- Two-panel axial: CT | PSMA PET, [18F]PSMA-1007 tracer
- PET matrix 200×200, 4.1 mm in-plane voxel size
- face de-identified by blanking a block of the head
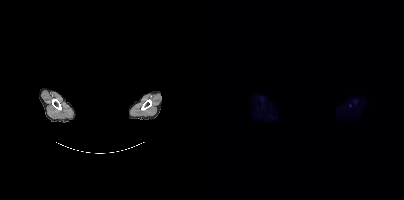
Findings: Only PSMA-avid lesion pieces thinner than 2 PET voxels on this slice (not listed).